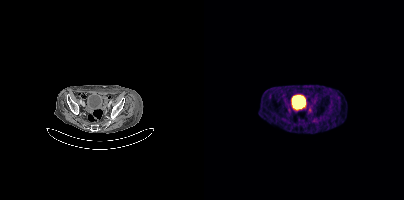
{"modality":"PSMA PET/CT","view":"axial","tracer":"68Ga-PSMA","image_size":[404,200],"boxes_on":"pet_panel","coord_format":"x0,y0,x1,y1","lesion_bboxes":[],"small_foci_centers":[[310,110]]}